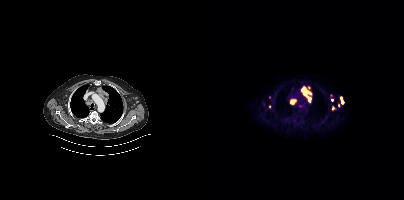
Coordinates are pixels of the whole 404×200 image, on the PET (right) panel. (showing 10 of 11 foci) PSMA-avid tumor lesion bounding boxes (x1, y1, x2, y2): x1=301 y1=86 x2=312 y2=102 / x1=290 y1=99 x2=296 y2=104 / x1=340 y1=96 x2=344 y2=104. Small PSMA-avid foci (2 to 4 PET voxels across) near (center x, center y): (332, 100) / (270, 106) / (269, 97) / (333, 108) / (331, 95) / (338, 105) / (300, 105).